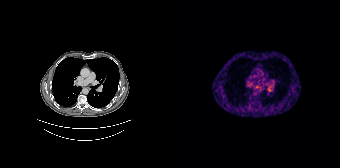
No PSMA-avid tumor lesions on this slice.